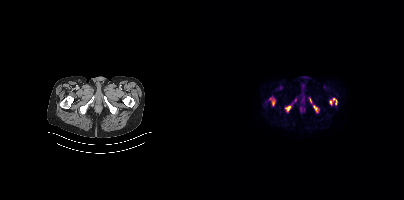
Coordinates are pixels of the whole 404×200 image, on the PET (right) panel. PSMA-avid tumor lesion bounding boxes (x0,y0,x1,y1): [330,98,337,104]; [285,106,291,111]; [313,105,317,111]; [309,97,311,103]. Small PSMA-avid focus (2 to 4 PET voxels across) near (center x, center y): (273, 103).